Left: CT. Right: PSMA PET, same axial level, 68Ga tracer. Acquired on Siemens Biograph mCT Flow 20. Slice 48 of 409. PET matrix 200×200, 4.1 mm in-plane voxel size.
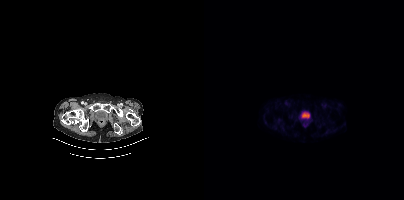
Negative for PSMA-avid disease on this slice.